Technique: Left: CT. Right: PSMA PET, same axial level, [18F]PSMA-1007 tracer.
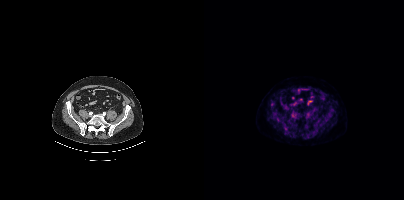
Findings: This slice has no annotated PSMA-avid lesion.